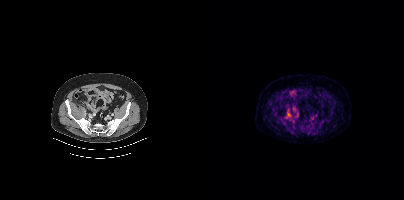
- Paired axial CT (left) and PSMA PET (right), [18F]PSMA-1007 tracer
- slice 150 of 454
- PET matrix 200×200, 4.1 mm in-plane voxel size
Findings: Coordinates are pixels of the whole 404×200 image, on the PET (right) panel. (showing 1 of 2 foci) PSMA-avid tumor lesion bounding box (x0,y0,x1,y1): [286,113,290,117].